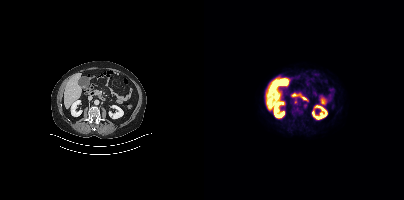
Paired axial CT (left) and PSMA PET (right), [18F]PSMA-1007 tracer. No tumor lesions annotated on this slice.